Privacy masking over the head, with the pixels inside a rectangle set to black.
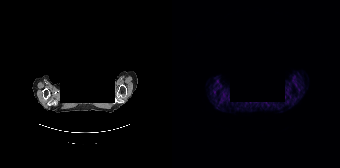
No PSMA-avid tumor lesions on this slice.